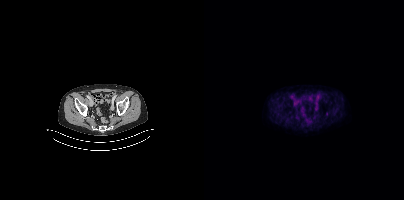
Left: CT. Right: PSMA PET, same axial level, 18F-PSMA tracer. Slice 91 of 423. Coordinates are pixels of the whole 404×200 image, on the PET (right) panel. Small PSMA-avid focus (2 to 4 PET voxels across) near (center x, center y): (326, 114).